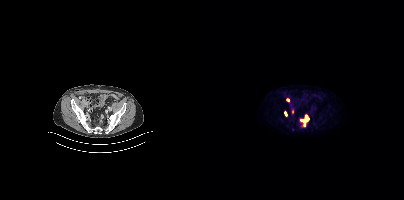
Technique: Paired axial CT (left) and PSMA PET (right), 18F tracer. acquired on Siemens Biograph mCT Flow 20. slice 91 of 411. PET matrix 200×200, 4.1 mm in-plane voxel size.
Findings: Coordinates are pixels of the whole 404×200 image, on the PET (right) panel. (showing 4 of 5 foci) PSMA-avid tumor lesion bounding boxes (x1, y1, x2, y2): x1=300 y1=114 x2=309 y2=127; x1=284 y1=110 x2=287 y2=116; x1=286 y1=98 x2=289 y2=102. Small PSMA-avid focus (2 to 4 PET voxels across) near (center x, center y): (292, 111).